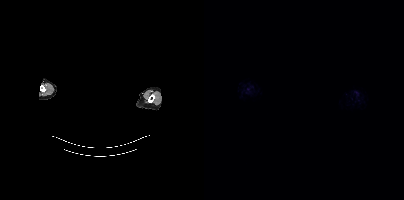
No tumor lesions annotated on this slice. Head region blanked for anonymization (face removed). Paired axial CT (left) and PSMA PET (right), 18F-PSMA tracer. Slice 438 of 444. PET matrix 200×200, 4.1 mm in-plane voxel size.